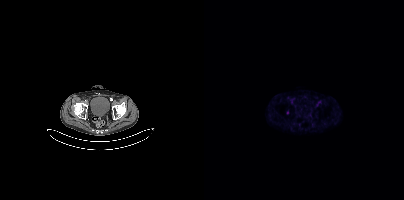
{"modality":"PSMA PET/CT","view":"axial","tracer":"18F","image_size":[404,200],"boxes_on":"pet_panel","coord_format":"x0,y0,x1,y1","lesion_bboxes":[],"small_foci_centers":[[287,112]]}